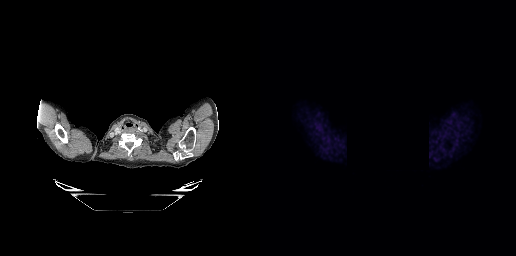
Two-panel axial: CT | PSMA PET, 18F tracer. Acquired on GE Discovery 690. Slice position z = -114 mm. PET matrix 256×256, 2.7 mm in-plane voxel size. A rectangular privacy mask was applied before release. No tumor lesions annotated on this slice.